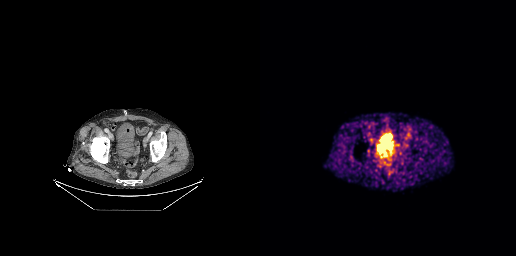
Coordinates are pixels of the whole 516×256 image, on the PET (right) panel. (showing 1 of 2 foci) PSMA-avid tumor lesion bounding box (x0, y0)-(x1, y1): (376, 145)-(389, 163).